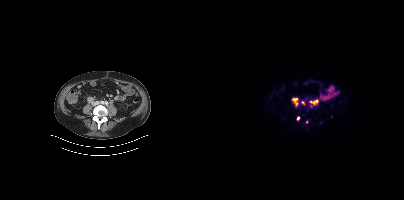
{"modality":"PSMA PET/CT","view":"axial","tracer":"18F","image_size":[404,200],"boxes_on":"pet_panel","coord_format":"x0,y0,x1,y1","lesion_bboxes":[[292,98,297,105],[310,100,317,104]],"small_foci_centers":[[302,102],[298,118],[306,121]]}